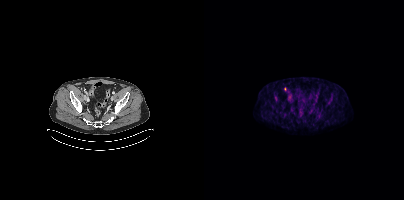
Coordinates are pixels of the whole 404×200 image, on the PET (right) panel. Small PSMA-avid focus (2 to 4 PET voxels across) near (center x, center y): (284, 88).